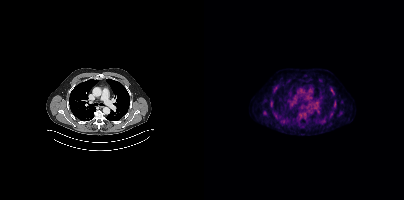
{"modality":"PSMA PET/CT","view":"axial","tracer":"18F-PSMA","image_size":[404,200],"boxes_on":"pet_panel","coord_format":"x0,y0,x1,y1","lesion_bboxes":[],"small_foci_centers":[[332,90]]}